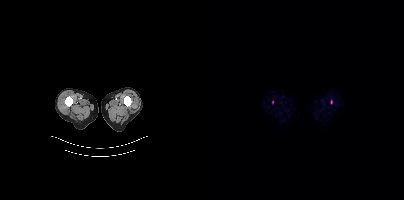
Left: CT. Right: PSMA PET, same axial level, 18F tracer. Slice position z = -966 mm. PET matrix 200×200, 4.1 mm in-plane voxel size. Coordinates are pixels of the whole 404×200 image, on the PET (right) panel. Small PSMA-avid foci (2 to 4 PET voxels across) near (center x, center y): (331, 101); (272, 102).